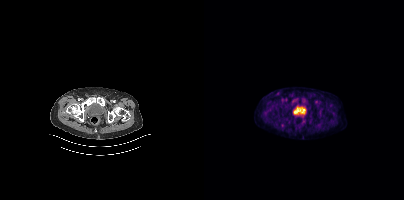
This slice has no annotated PSMA-avid lesion.